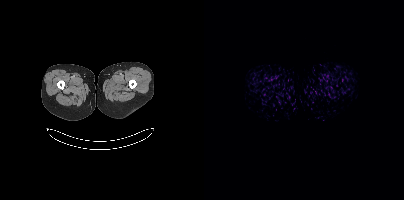
No PSMA-avid tumor lesions on this slice.